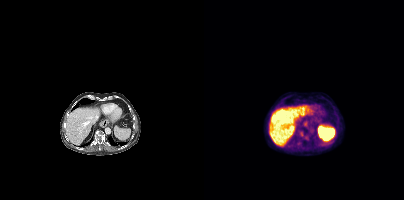
Findings: Coordinates are pixels of the whole 404×200 image, on the PET (right) panel. (showing 2 of 3 foci) PSMA-avid tumor lesion bounding box (x0,y0,x1,y1): [304,136,308,140]. Small PSMA-avid focus (2 to 4 PET voxels across) near (center x, center y): (299, 142).
Technique: Left: CT. Right: PSMA PET, same axial level, 18F-PSMA tracer. slice position z = -88 mm. PET matrix 200×200, 4.1 mm in-plane voxel size.